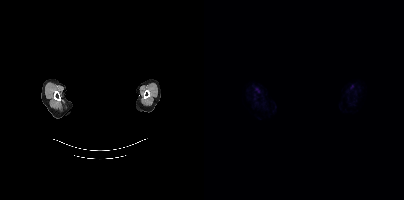
This slice has no annotated PSMA-avid lesion. Paired axial CT (left) and PSMA PET (right), [18F]PSMA-1007 tracer. Slice position z = -884 mm. Face de-identified by blanking a block of the head.